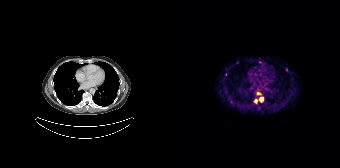
{"modality":"PSMA PET/CT","view":"axial","tracer":"68Ga-PSMA","image_size":[340,168],"boxes_on":"pet_panel","coord_format":"x0,y0,x1,y1","partial":true,"lesion_bboxes":[[259,97,263,102],[254,99,257,103]],"small_foci_centers":[[286,69],[258,93]]}